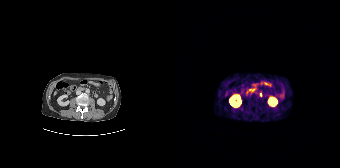
{"modality":"PSMA PET/CT","view":"axial","tracer":"[68Ga]Ga-PSMA-11","image_size":[340,168],"boxes_on":"pet_panel","coord_format":"x0,y0,x1,y1","lesion_bboxes":[],"small_foci_centers":[[260,94]]}